Left: CT. Right: PSMA PET, same axial level, 18F-PSMA tracer. Acquired on Siemens Biograph mCT Flow 20. PET matrix 200×200, 4.1 mm in-plane voxel size.
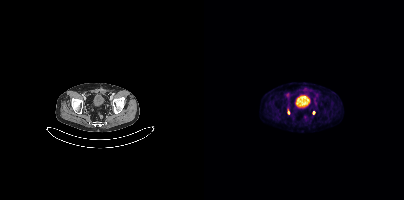
Coordinates are pixels of the whole 404×200 image, on the PET (right) panel. Small PSMA-avid foci (2 to 4 PET voxels across) near (center x, center y): (288, 112); (313, 112).